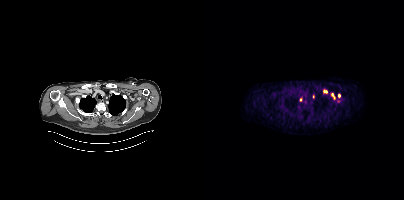
Findings: Coordinates are pixels of the whole 404×200 image, on the PET (right) panel. (showing 4 of 6 foci) PSMA-avid tumor lesion bounding box (x0, y0)-(x1, y1): (323, 90)-(327, 92). Small PSMA-avid foci (2 to 4 PET voxels across) near (center x, center y): (313, 96) / (332, 94) / (300, 99).
- Two-panel axial: CT | PSMA PET, [68Ga]Ga-PSMA-11 tracer
- slice position z = -944 mm